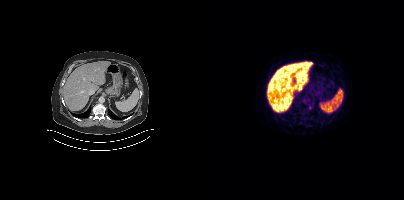
Left: CT. Right: PSMA PET, same axial level, 18F-PSMA tracer. Slice 246 of 435.
Coordinates are pixels of the whole 404×200 image, on the PET (right) panel. PSMA-avid tumor lesion bounding boxes:
| # | x0 | y0 | x1 | y1 |
|---|---|---|---|---|
| 1 | 308 | 105 | 312 | 110 |